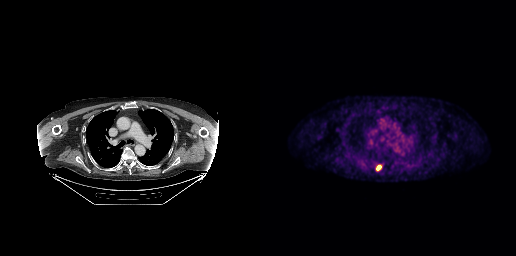
{"image_size":[516,256],"boxes_on":"pet_panel","coord_format":"x0,y0,x1,y1","lesion_bboxes":[[376,164,381,171]],"modality":"PSMA PET/CT","view":"axial","tracer":"[18F]PSMA-1007"}